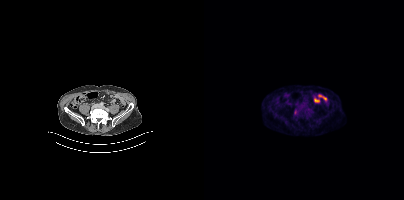
- Two-panel axial: CT | PSMA PET, 18F-PSMA tracer
- PET matrix 200×200, 4.1 mm in-plane voxel size
Findings: Coordinates are pixels of the whole 404×200 image, on the PET (right) panel. Small PSMA-avid focus (2 to 4 PET voxels across) near (center x, center y): (295, 112).